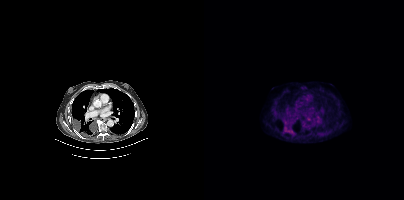
modality: PSMA PET/CT | tracer: [18F]PSMA-1007 | view: axial
Coordinates are pixels of the whole 404×200 image, on the PET (right) panel. (showing 2 of 4 foci) PSMA-avid tumor lesion bounding box (x0, y0)-(x1, y1): (285, 127)-(293, 134). Small PSMA-avid focus (2 to 4 PET voxels across) near (center x, center y): (275, 116).